- de-identified by setting a box covering the face to black before release
- Paired axial CT (left) and PSMA PET (right), [18F]PSMA-1007 tracer
- acquired on Siemens Biograph mCT Flow 20
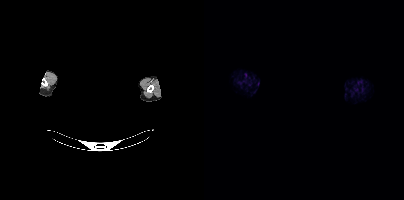
Findings: No PSMA-avid tumor lesions on this slice.